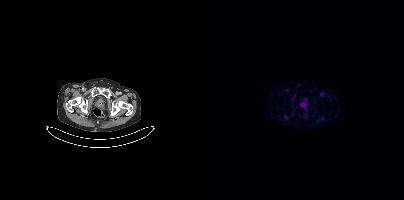
Two-panel axial: CT | PSMA PET, 18F tracer. Acquired on Siemens Biograph mCT Flow 20. PET matrix 200×200, 4.1 mm in-plane voxel size. No PSMA-avid tumor lesions on this slice.